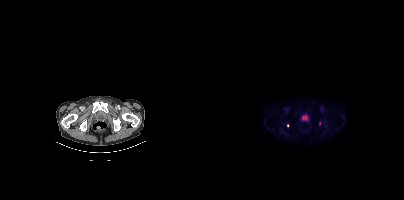
- Two-panel axial: CT | PSMA PET, [18F]PSMA-1007 tracer
- slice 58 of 435
Findings: Coordinates are pixels of the whole 404×200 image, on the PET (right) panel. Small PSMA-avid focus (2 to 4 PET voxels across) near (center x, center y): (319, 123).